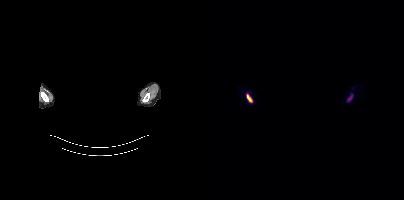
- head region blanked for anonymization (face removed)
- Paired axial CT (left) and PSMA PET (right), 68Ga-PSMA tracer
- PET matrix 200×200, 4.1 mm in-plane voxel size
Findings: Coordinates are pixels of the whole 404×200 image, on the PET (right) panel. PSMA-avid tumor lesion bounding boxes (x0, y0)-(x1, y1): (246, 94)-(252, 102) / (347, 96)-(352, 101).